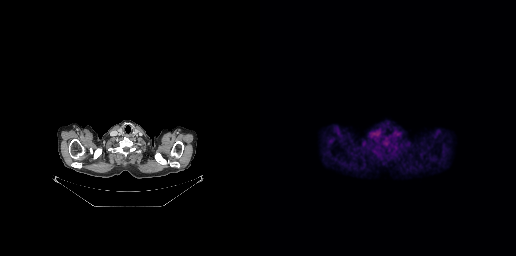
Negative for PSMA-avid disease on this slice.